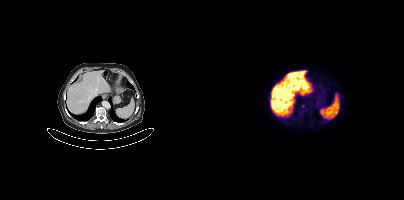
{"modality":"PSMA PET/CT","view":"axial","tracer":"18F","image_size":[404,200],"boxes_on":"pet_panel","coord_format":"x0,y0,x1,y1","lesion_bboxes":[[301,104,305,108]]}